- Paired axial CT (left) and PSMA PET (right), 18F-PSMA tracer
- slice 123 of 409
- PET matrix 200×200, 4.1 mm in-plane voxel size
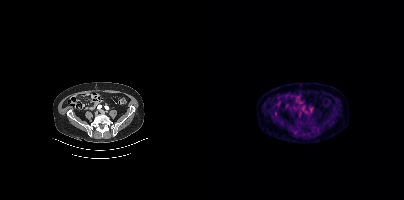
Findings: Coordinates are pixels of the whole 404×200 image, on the PET (right) panel. Small PSMA-avid focus (2 to 4 PET voxels across) near (center x, center y): (275, 112).